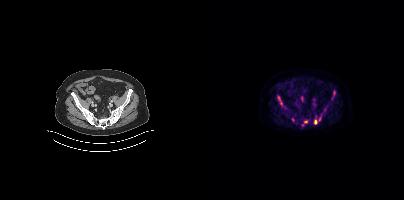
Coordinates are pixels of the whole 404×200 image, on the PET (right) panel. (showing 7 of 8 foci) PSMA-avid tumor lesion bounding boxes (x0, y0)-(x1, y1): (332, 90)-(335, 99) / (278, 96)-(282, 105) / (314, 119)-(317, 124) / (319, 117)-(320, 121). Small PSMA-avid foci (2 to 4 PET voxels across) near (center x, center y): (305, 121) / (292, 119) / (315, 116).